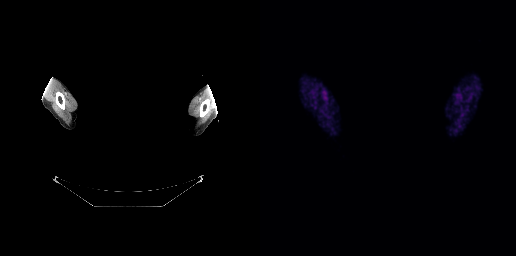
{"modality":"PSMA PET/CT","view":"axial","tracer":"[68Ga]Ga-PSMA-11","image_size":[516,256],"boxes_on":"pet_panel","coord_format":"x0,y0,x1,y1","psma_avid_lesions":false,"de-identification":"privacy mask over head"}